Left: CT. Right: PSMA PET, same axial level, 18F tracer.
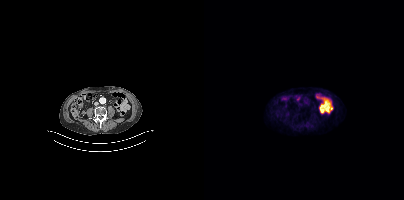
Negative for PSMA-avid disease on this slice.